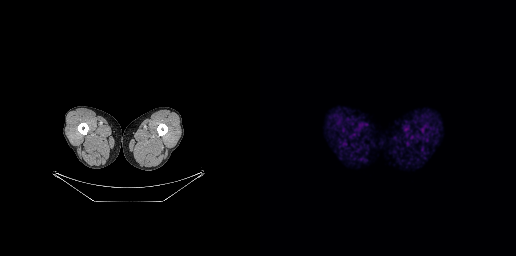
Technique: Paired axial CT (left) and PSMA PET (right), 68Ga tracer. acquired on GE Discovery 690. slice position z = -1000 mm.
Findings: No PSMA-avid tumor lesions on this slice.